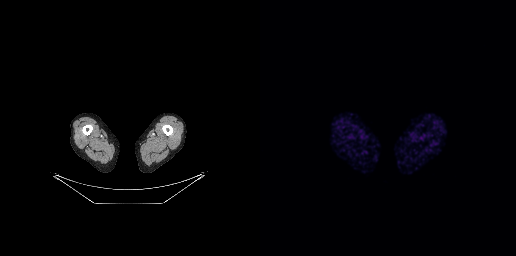
Technique: Paired axial CT (left) and PSMA PET (right), 68Ga tracer. acquired on GE Discovery 690. PET matrix 256×256, 2.7 mm in-plane voxel size.
Findings: No tumor lesions annotated on this slice.